Left: CT. Right: PSMA PET, same axial level, 18F-PSMA tracer. Acquired on Siemens Biograph mCT Flow 20.
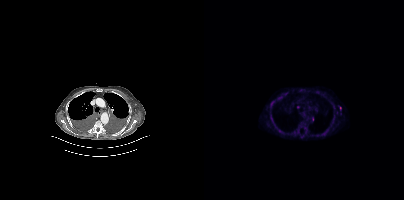
Coordinates are pixels of the whole 404×200 image, on the PET (right) panel. (showing 4 of 9 foci) PSMA-avid tumor lesion bounding box (x0,y0,x1,y1): [271,101,274,105]. Small PSMA-avid foci (2 to 4 PET voxels across) near (center x, center y): (312, 118); (279, 130); (279, 97).